modality: PSMA PET/CT | tracer: 68Ga | view: axial
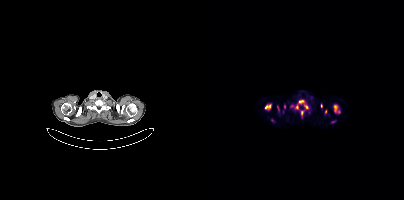
Coordinates are pixels of the whole 404×200 image, on the PET (right) panel. (showing 7 of 9 foci) PSMA-avid tumor lesion bounding boxes (x0, y0)-(x1, y1): (299, 100)-(308, 108) | (265, 104)-(271, 109) | (290, 104)-(298, 109) | (334, 105)-(336, 112) | (301, 111)-(303, 117). Small PSMA-avid foci (2 to 4 PET voxels across) near (center x, center y): (321, 105) | (325, 111).